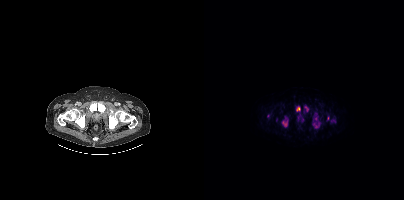
Findings: Coordinates are pixels of the whole 404×200 image, on the PET (right) panel. (showing 7 of 8 foci) PSMA-avid tumor lesion bounding boxes (x0,y0,x1,y1): [282,120,287,126] [296,107,300,111]. Small PSMA-avid foci (2 to 4 PET voxels across) near (center x, center y): (306, 108) (316, 126) (334, 121) (268, 115) (327, 118).
- Paired axial CT (left) and PSMA PET (right), 18F-PSMA tracer
- PET matrix 200×200, 4.1 mm in-plane voxel size